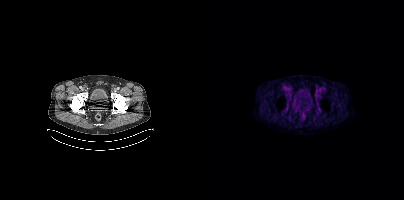
No PSMA-avid tumor lesions on this slice. Two-panel axial: CT | PSMA PET, 18F-PSMA tracer. Slice position z = 1148 mm. PET matrix 200×200, 4.1 mm in-plane voxel size.